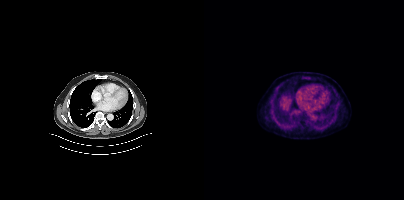
Technique: Paired axial CT (left) and PSMA PET (right), [18F]PSMA-1007 tracer. acquired on Siemens Biograph mCT Flow 20. slice 284 of 433. PET matrix 200×200, 4.1 mm in-plane voxel size.
Findings: Only PSMA-avid lesion pieces thinner than 2 PET voxels on this slice (not listed).